modality: PSMA PET/CT | tracer: 18F | view: axial | PET matrix: 200×200
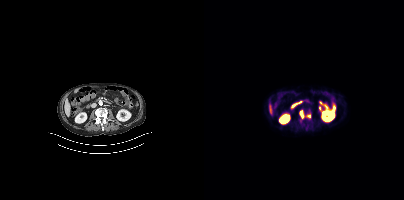
Coordinates are pixels of the whole 404×200 image, on the PET (right) panel. PSMA-avid tumor lesion bounding boxes (x1, y1, x2, y2): x1=306 y1=109 x2=310 y2=118; x1=300 y1=110 x2=303 y2=117. Small PSMA-avid focus (2 to 4 PET voxels across) near (center x, center y): (301, 120).